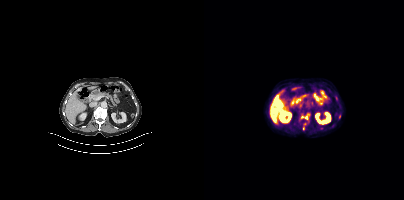
modality: PSMA PET/CT | tracer: 18F | view: axial
Coordinates are pixels of the whole 404×200 image, on the PET (right) panel. (showing 3 of 4 foci) Small PSMA-avid foci (2 to 4 PET voxels across) near (center x, center y): (306, 117) / (302, 116) / (303, 128).